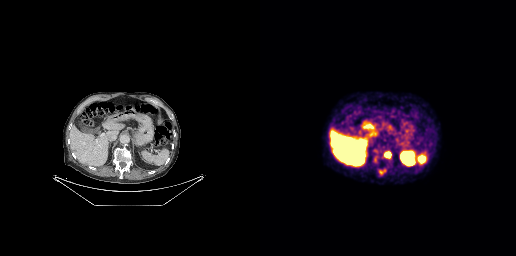
Coordinates are pixels of the whole 516×256 image, on the PET (right) panel. PSMA-avid tumor lesion bounding boxes (x0, y0)-(x1, y1): (384, 152)-(391, 158); (373, 154)-(379, 162); (379, 170)-(385, 174).